modality: PSMA PET/CT | tracer: 18F-PSMA | view: axial
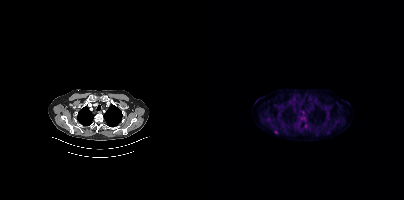
Coordinates are pixels of the whole 404×200 image, on the PET (right) panel. (showing 1 of 2 foci) Small PSMA-avid focus (2 to 4 PET voxels across) near (center x, center y): (276, 131).